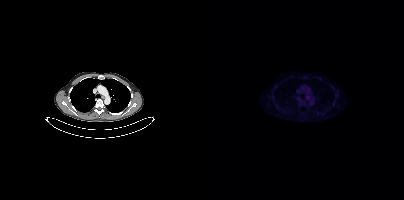
{"modality":"PSMA PET/CT","view":"axial","tracer":"[18F]PSMA-1007","image_size":[404,200],"boxes_on":"pet_panel","coord_format":"x0,y0,x1,y1","psma_avid_lesions":false}